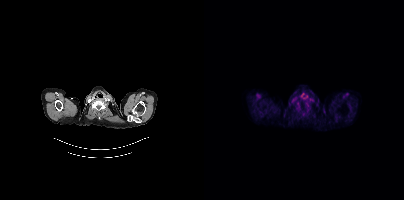
{"modality":"PSMA PET/CT","view":"axial","tracer":"18F-PSMA","image_size":[404,200],"boxes_on":"pet_panel","coord_format":"x0,y0,x1,y1","psma_avid_lesions":false}